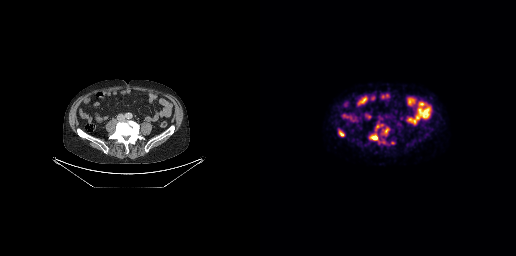
Coordinates are pixels of the whole 516×256 image, on the PET (right) panel. PSMA-avid tumor lesion bounding boxes (x1, y1, x2, y2): x1=369 y1=134 x2=377 y2=140; x1=384 y1=128 x2=388 y2=133; x1=339 y1=131 x2=344 y2=136; x1=376 y1=125 x2=379 y2=129. Small PSMA-avid foci (2 to 4 PET voxels across) near (center x, center y): (392, 142); (381, 124).